Technique: Two-panel axial: CT | PSMA PET, 18F tracer. acquired on Siemens Biograph mCT Flow 20.
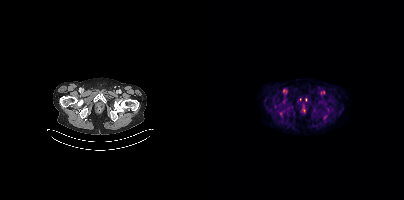
Findings: Only PSMA-avid lesion pieces thinner than 2 PET voxels on this slice (not listed).